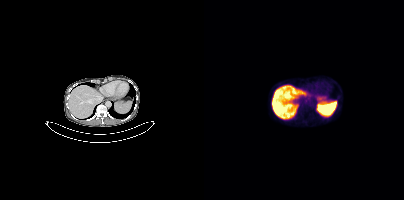
Findings: No PSMA-avid tumor lesions on this slice.
- Paired axial CT (left) and PSMA PET (right), [18F]PSMA-1007 tracer
- slice 246 of 448
- PET matrix 200×200, 4.1 mm in-plane voxel size